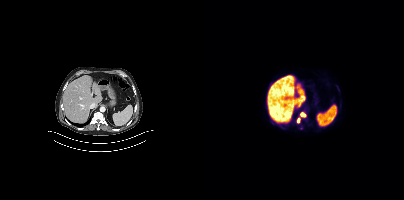
Two-panel axial: CT | PSMA PET, 18F-PSMA tracer. Acquired on Siemens Biograph mCT Flow 20. PET matrix 200×200, 4.1 mm in-plane voxel size.
Coordinates are pixels of the whole 404×200 image, on the PET (right) panel. PSMA-avid tumor lesion bounding boxes:
| # | x0 | y0 | x1 | y1 |
|---|---|---|---|---|
| 1 | 297 | 112 | 306 | 123 |